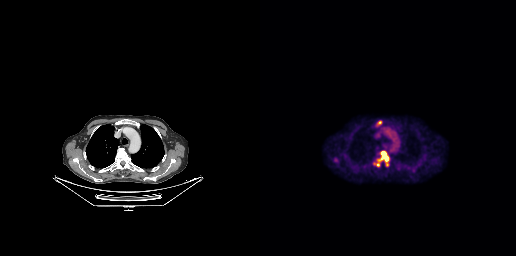
modality: PSMA PET/CT | tracer: 18F | view: axial
Coordinates are pixels of the whole 516×256 image, on the PET (right) panel. PSMA-avid tumor lesion bounding boxes (x0,y0,x1,y1): [381,151,388,161] [376,120,382,126]. Small PSMA-avid focus (2 to 4 PET voxels across) near (center x, center y): (377, 164).